modality: PSMA PET/CT | tracer: 68Ga | view: axial
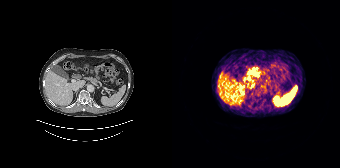
No tumor lesions annotated on this slice.